Left: CT. Right: PSMA PET, same axial level, [18F]PSMA-1007 tracer. Slice position z = -638 mm.
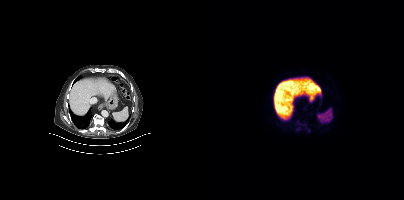
Negative for PSMA-avid disease on this slice.